- Paired axial CT (left) and PSMA PET (right), 18F tracer
- acquired on Siemens Biograph mCT Flow 20
- PET matrix 200×200, 4.1 mm in-plane voxel size
- any black rectangle over the head is a privacy mask, not anatomy
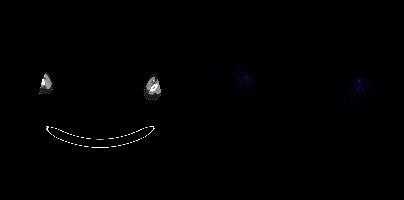
Findings: Negative for PSMA-avid disease on this slice.